modality: PSMA PET/CT | tracer: 18F | view: axial | PET matrix: 168×168
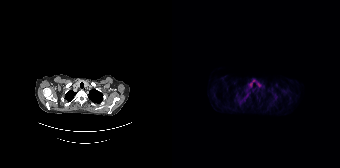
This slice has no annotated PSMA-avid lesion.